modality: PSMA PET/CT | tracer: [18F]PSMA-1007 | view: axial | PET matrix: 200×200
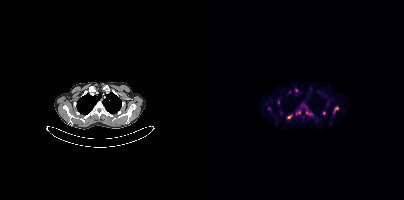
Coordinates are pixels of the whole 404×200 image, on the PET (right) panel. (showing 9 of 12 foci) PSMA-avid tumor lesion bounding boxes (x1, y1, x2, y2): x1=333 y1=106 x2=338 y2=114 / x1=306 y1=111 x2=312 y2=115 / x1=286 y1=114 x2=291 y2=119 / x1=296 y1=110 x2=300 y2=114 / x1=278 y1=100 x2=279 y2=104. Small PSMA-avid foci (2 to 4 PET voxels across) near (center x, center y): (323, 112) / (296, 90) / (269, 109) / (289, 91).